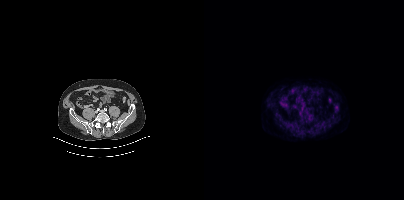
This slice has no annotated PSMA-avid lesion. Two-panel axial: CT | PSMA PET, [18F]PSMA-1007 tracer. Acquired on Siemens Biograph mCT Flow 20. Slice position z = -666 mm. PET matrix 200×200, 4.1 mm in-plane voxel size.